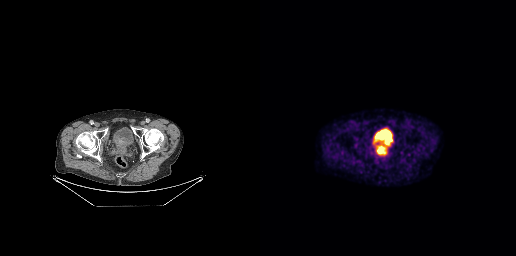
modality: PSMA PET/CT | tracer: 18F-PSMA | view: axial
No PSMA-avid tumor lesions on this slice.